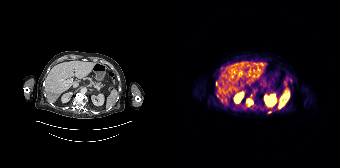
Coordinates are pixels of the whole 340×168 image, on the PET (right) panel. (showing 1 of 3 foci) PSMA-avid tumor lesion bounding box (x1, y1, x2, y2): x1=247 y1=99 x2=252 y2=104.